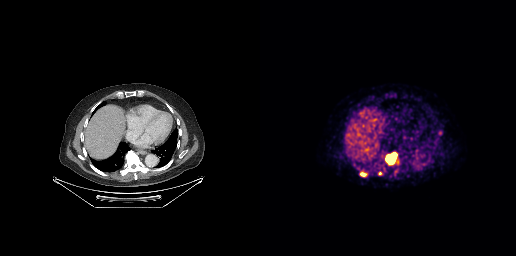
{"modality":"PSMA PET/CT","view":"axial","tracer":"[68Ga]Ga-PSMA-11","image_size":[516,256],"boxes_on":"pet_panel","coord_format":"x0,y0,x1,y1","lesion_bboxes":[[385,152,397,164],[360,172,366,176]],"small_foci_centers":[[380,173],[384,169]]}